Technique: Two-panel axial: CT | PSMA PET, 18F tracer.
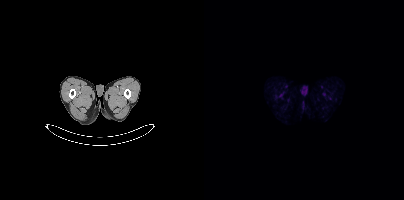
Findings: Negative for PSMA-avid disease on this slice.